A rectangle over the head was blacked out to remove identifiable facial features.
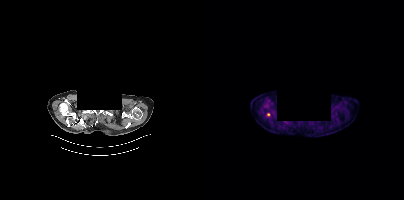
Coordinates are pixels of the whole 404×200 image, on the PET (right) panel. Small PSMA-avid focus (2 to 4 PET voxels across) near (center x, center y): (268, 114).